- Two-panel axial: CT | PSMA PET, 18F tracer
- acquired on Siemens Biograph mCT Flow 20
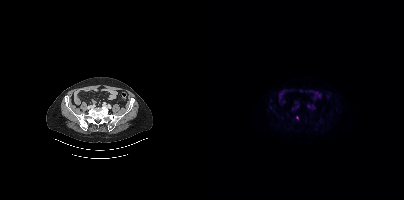
Findings: Coordinates are pixels of the whole 404×200 image, on the PET (right) panel. Small PSMA-avid focus (2 to 4 PET voxels across) near (center x, center y): (297, 117).